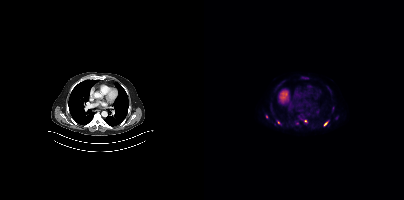
Coordinates are pixels of the whole 404×200 image, on the PET (right) panel. Small PSMA-avid foci (2 to 4 PET voxels across) near (center x, center y): (325, 123), (305, 121), (278, 122), (266, 116).